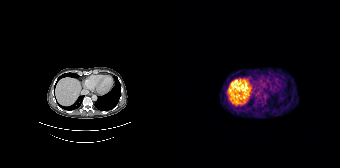
No tumor lesions annotated on this slice.